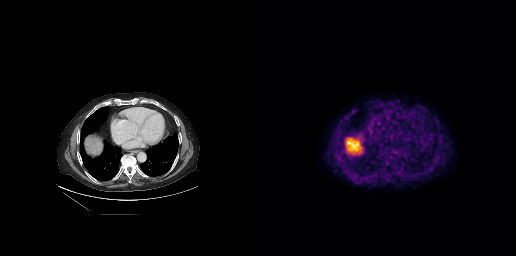
Coordinates are pixels of the whole 516×256 image, on the PET (right) panel. PSMA-avid tumor lesion bounding box (x0, y0)-(x1, y1): (350, 108)-(356, 114).